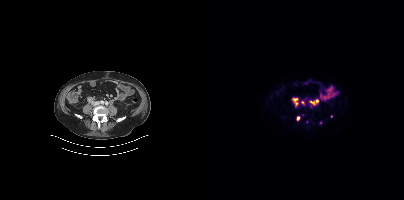
- Two-panel axial: CT | PSMA PET, 18F-PSMA tracer
- slice 156 of 444
- PET matrix 200×200, 4.1 mm in-plane voxel size
Findings: Coordinates are pixels of the whole 404×200 image, on the PET (right) panel. (showing 4 of 5 foci) PSMA-avid tumor lesion bounding boxes (x0, y0)-(x1, y1): (292, 98)-(297, 105) | (310, 100)-(317, 104) | (297, 116)-(299, 120). Small PSMA-avid focus (2 to 4 PET voxels across) near (center x, center y): (302, 102).